modality: PSMA PET/CT | tracer: 68Ga-PSMA | view: axial | PET matrix: 168×168
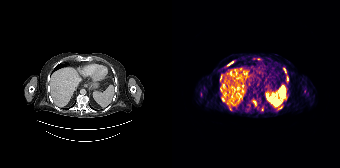
Coordinates are pixels of the whole 340×168 image, on the PET (right) panel. (showing 8 of 10 foci) PSMA-avid tumor lesion bounding boxes (x0, y0)-(x1, y1): (227, 61)-(233, 65) | (261, 106)-(263, 111) | (283, 96)-(286, 100) | (283, 68)-(286, 72) | (278, 106)-(282, 109). Small PSMA-avid foci (2 to 4 PET voxels across) near (center x, center y): (287, 78) | (222, 98) | (254, 102).